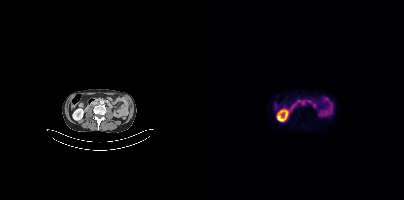
modality: PSMA PET/CT | tracer: 18F-PSMA | view: axial | PET matrix: 200×200
Coordinates are pixels of the whole 404×200 image, on the PET (right) panel. PSMA-avid tumor lesion bounding box (x1, y1, x2, y2): x1=300 y1=100 x2=305 y2=105.